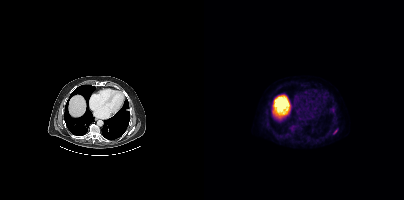
{"modality":"PSMA PET/CT","view":"axial","tracer":"18F","image_size":[404,200],"boxes_on":"pet_panel","coord_format":"x0,y0,x1,y1","lesion_bboxes":[],"small_foci_centers":[[335,131]]}